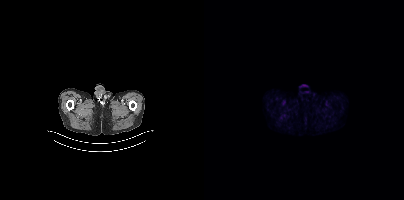
No PSMA-avid tumor lesions on this slice. Left: CT. Right: PSMA PET, same axial level, [18F]PSMA-1007 tracer. Acquired on Siemens Biograph mCT Flow 20. Slice position z = -1034 mm.